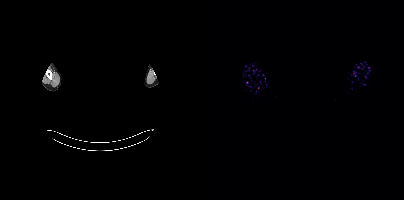
modality: PSMA PET/CT | tracer: 68Ga-PSMA | view: axial | deidentification: facial region redacted
This slice has no annotated PSMA-avid lesion.